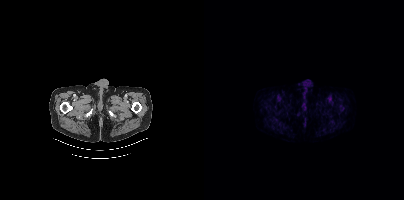
Negative for PSMA-avid disease on this slice.